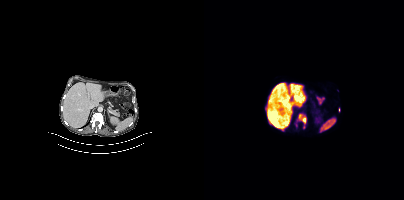
Coordinates are pixels of the whole 404×200 image, on the PET (right) panel. (showing 1 of 3 foci) PSMA-avid tumor lesion bounding box (x1, y1, x2, y2): x1=299 y1=114 x2=306 y2=123.